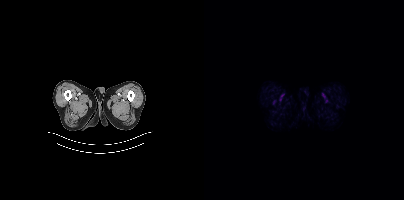
modality: PSMA PET/CT | tracer: 18F | view: axial | PET matrix: 200×200
No tumor lesions annotated on this slice.